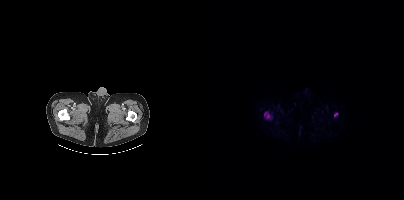
Findings: Coordinates are pixels of the whole 404×200 image, on the PET (right) panel. PSMA-avid tumor lesion bounding box (x1, y1, x2, y2): x1=265 y1=114 x2=270 y2=118. Small PSMA-avid focus (2 to 4 PET voxels across) near (center x, center y): (335, 114).
- Two-panel axial: CT | PSMA PET, 18F-PSMA tracer
- acquired on Siemens Biograph mCT Flow 20
- PET matrix 200×200, 4.1 mm in-plane voxel size